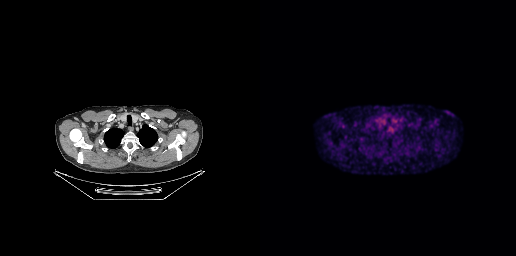
{"modality":"PSMA PET/CT","view":"axial","tracer":"18F","image_size":[516,256],"boxes_on":"pet_panel","coord_format":"x0,y0,x1,y1","psma_avid_lesions":false}